Left: CT. Right: PSMA PET, same axial level, 18F-PSMA tracer. Acquired on Siemens Biograph mCT Flow 20. Slice position z = -460 mm. PET matrix 200×200, 4.1 mm in-plane voxel size.
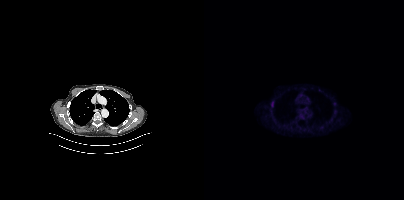
Only PSMA-avid lesion pieces thinner than 2 PET voxels on this slice (not listed).